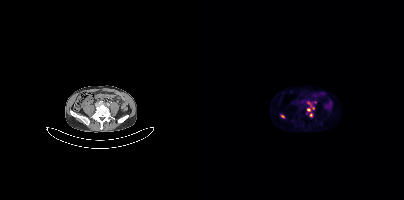
Coordinates are pixels of the whole 404×200 image, on the PET (right) panel. PSMA-avid tumor lesion bounding box (x1, y1, x2, y2): x1=307 y1=102 x2=314 y2=111. Small PSMA-avid foci (2 to 4 PET voxels across) near (center x, center y): (311, 114) / (282, 116) / (315, 101).